modality: PSMA PET/CT | tracer: 18F | view: axial
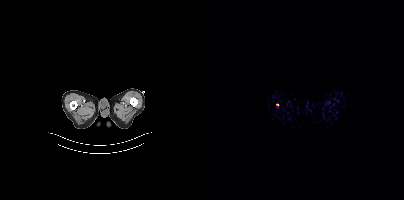
Coordinates are pixels of the whole 404×200 image, on the PET (right) panel. Small PSMA-avid focus (2 to 4 PET voxels across) near (center x, center y): (277, 104).